Technique: Two-panel axial: CT | PSMA PET, 18F tracer. acquired on GE Discovery 690. PET matrix 256×256, 2.7 mm in-plane voxel size.
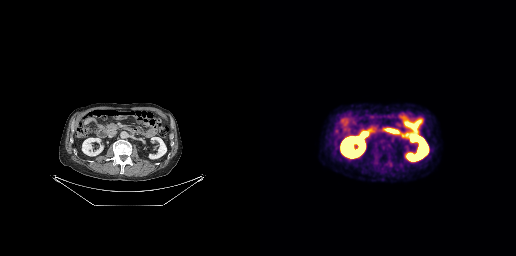
Findings: Coordinates are pixels of the whole 516×256 image, on the PET (right) panel. PSMA-avid tumor lesion bounding box (x0,y0,x1,y1): [389,162,392,166]. Small PSMA-avid focus (2 to 4 PET voxels across) near (center x, center y): (393, 140).